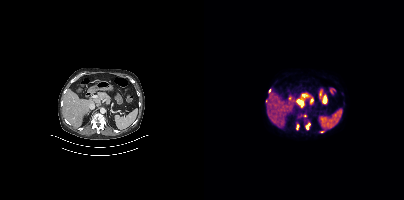
Coordinates are pixels of the whole 404×200 image, on the PET (right) panel. (showing 2 of 3 foci) PSMA-avid tumor lesion bounding boxes (x0, y0)-(x1, y1): (306, 123)-(310, 129); (297, 125)-(298, 129).